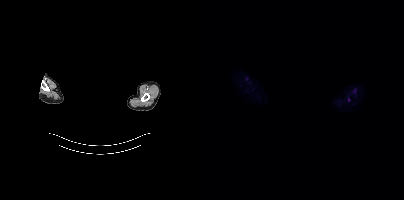
Findings: Coordinates are pixels of the whole 404×200 image, on the PET (right) panel. Small PSMA-avid focus (2 to 4 PET voxels across) near (center x, center y): (348, 99).
- face de-identified by blanking a block of the head
- Two-panel axial: CT | PSMA PET, 18F-PSMA tracer
- acquired on Siemens Biograph mCT Flow 20
- slice 434 of 466